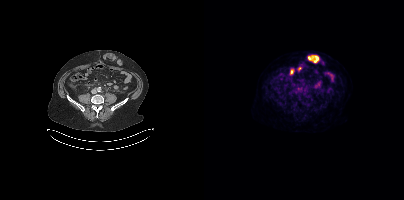
Coordinates are pixels of the whole 404×200 image, on the PET (right) panel. PSMA-avid tumor lesion bounding box (x0, y0)-(x1, y1): (304, 90)-(307, 94).